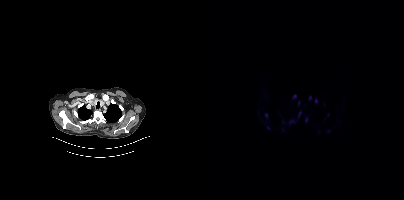
Coordinates are pixels of the whole 404×200 image, on the PET (right) panel. (showing 6 of 7 foci) PSMA-avid tumor lesion bounding boxes (x0, y0)-(x1, y1): (297, 111)-(301, 118); (305, 116)-(308, 122); (298, 101)-(300, 106). Small PSMA-avid foci (2 to 4 PET voxels across) near (center x, center y): (310, 97); (294, 96); (266, 115).